Left: CT. Right: PSMA PET, same axial level, 68Ga tracer. Acquired on Siemens Biograph mCT Flow 20.
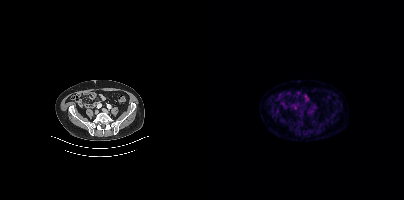
Coordinates are pixels of the whole 404×200 image, on the PET (right) panel. Small PSMA-avid focus (2 to 4 PET voxels across) near (center x, center y): (277, 110).